An anonymization step blacked out a rectangle over the head in this scan. Left: CT. Right: PSMA PET, same axial level, [18F]PSMA-1007 tracer. Acquired on Siemens Biograph mCT Flow 20.
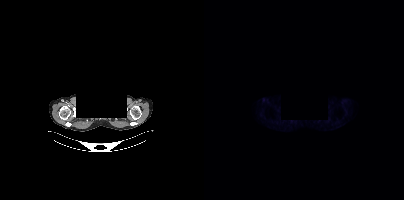
No PSMA-avid tumor lesions on this slice.